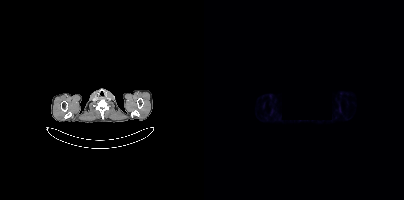
redaction: black rectangle is a privacy mask | modality: PSMA PET/CT | tracer: [68Ga]Ga-PSMA-11 | view: axial | PET matrix: 200×200
No tumor lesions annotated on this slice.